Technique: Left: CT. Right: PSMA PET, same axial level, [18F]PSMA-1007 tracer. PET matrix 200×200, 4.1 mm in-plane voxel size.
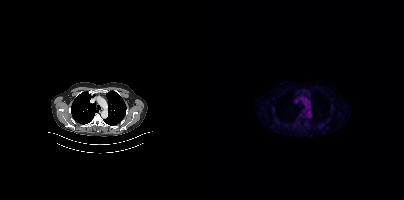
Findings: No PSMA-avid tumor lesions on this slice.